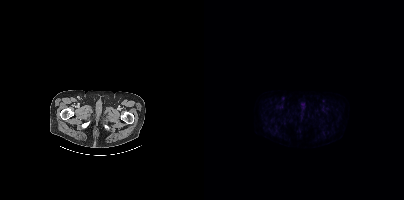
{"modality":"PSMA PET/CT","view":"axial","tracer":"18F-PSMA","image_size":[404,200],"boxes_on":"pet_panel","coord_format":"x0,y0,x1,y1","psma_avid_lesions":false}